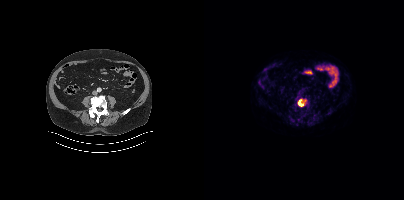
Coordinates are pixels of the whole 404×200 image, on the PET (right) panel. PSMA-avid tumor lesion bounding box (x1, y1, x2, y2): x1=298 y1=99 x2=303 y2=106.
modality: PSMA PET/CT | tracer: [18F]PSMA-1007 | view: axial